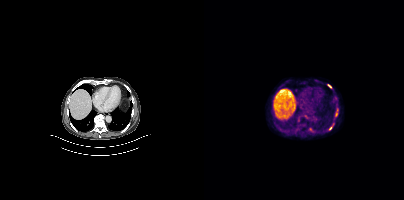
Coordinates are pixels of the whole 404×200 image, on the PET (right) panel. (showing 3 of 4 foci) Small PSMA-avid foci (2 to 4 PET voxels across) near (center x, center y): (329, 85); (336, 114); (330, 128).